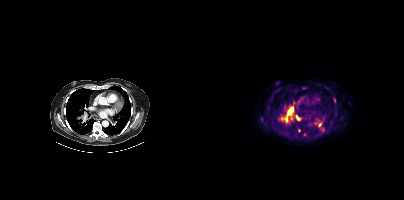
Technique: Two-panel axial: CT | PSMA PET, 18F-PSMA tracer. acquired on Siemens Biograph mCT Flow 20. slice 313 of 448.
Findings: Coordinates are pixels of the whole 404×200 image, on the PET (right) panel. (showing 7 of 10 foci) PSMA-avid tumor lesion bounding boxes (x0,y0,x1,y1): [281,106,293,122] [296,115,298,119] [334,98,335,102]. Small PSMA-avid foci (2 to 4 PET voxels across) near (center x, center y): (304, 135) (320, 124) (278, 119) (298, 130).